modality: PSMA PET/CT | tracer: [18F]PSMA-1007 | view: axial
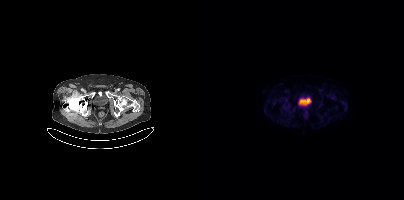
No PSMA-avid tumor lesions on this slice.